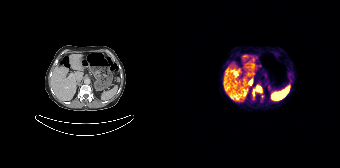
{"modality":"PSMA PET/CT","view":"axial","tracer":"68Ga","image_size":[340,168],"boxes_on":"pet_panel","coord_format":"x0,y0,x1,y1","partial":true,"lesion_bboxes":[[252,85,262,95]]}